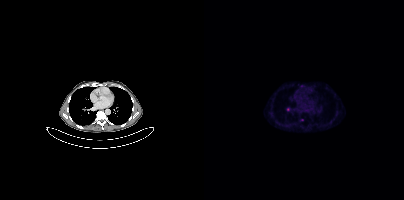
{"modality":"PSMA PET/CT","view":"axial","tracer":"[68Ga]Ga-PSMA-11","image_size":[404,200],"boxes_on":"pet_panel","coord_format":"x0,y0,x1,y1","partial":true,"lesion_bboxes":[],"small_foci_centers":[[288,109]]}